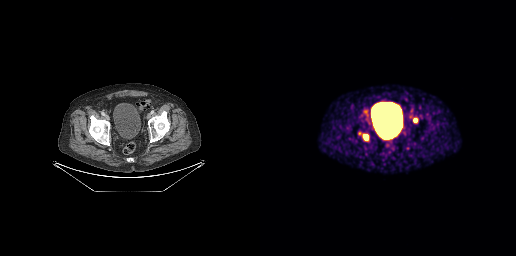
- Paired axial CT (left) and PSMA PET (right), 68Ga-PSMA tracer
- slice 60 of 263
- PET matrix 256×256, 2.7 mm in-plane voxel size
Findings: Coordinates are pixels of the whole 516×256 image, on the PET (right) panel. PSMA-avid tumor lesion bounding boxes (x1, y1, x2, y2): x1=363 y1=135 x2=368 y2=140; x1=413 y1=118 x2=417 y2=122. Small PSMA-avid focus (2 to 4 PET voxels across) near (center x, center y): (365, 111).